- Paired axial CT (left) and PSMA PET (right), 18F-PSMA tracer
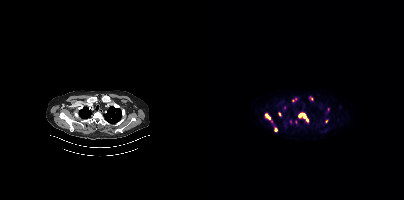
Findings: Coordinates are pixels of the whole 404×200 image, on the PET (right) panel. (showing 8 of 11 foci) PSMA-avid tumor lesion bounding boxes (x0,y0,x1,y1): [298,112,308,122], [265,113,270,119], [274,127,277,131]. Small PSMA-avid foci (2 to 4 PET voxels across) near (center x, center y): (279, 113), (311, 98), (328, 108), (292, 100), (326, 121).